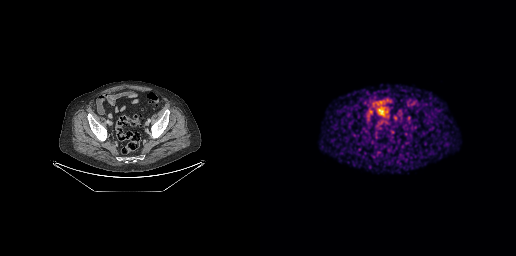
modality: PSMA PET/CT | tracer: [68Ga]Ga-PSMA-11 | view: axial | PET matrix: 256×256
Negative for PSMA-avid disease on this slice.